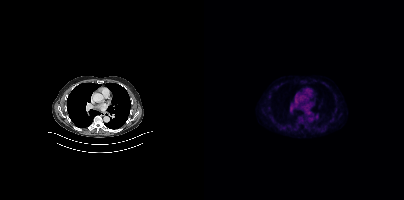
No tumor lesions annotated on this slice. Paired axial CT (left) and PSMA PET (right), [18F]PSMA-1007 tracer. Slice 275 of 415.